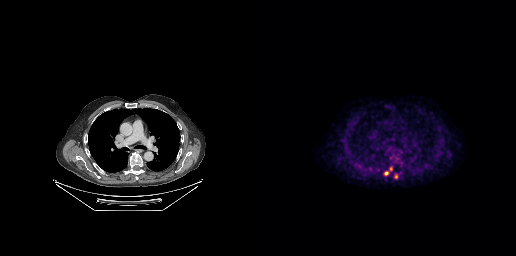
Coordinates are pixels of the whole 516×256 image, on the PET (right) panel. (showing 2 of 3 foci) Small PSMA-avid foci (2 to 4 PET voxels across) near (center x, center y): (386, 172); (391, 168). Left: CT. Right: PSMA PET, same axial level, 18F tracer. PET matrix 256×256, 2.7 mm in-plane voxel size.